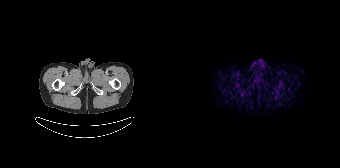
Negative for PSMA-avid disease on this slice.